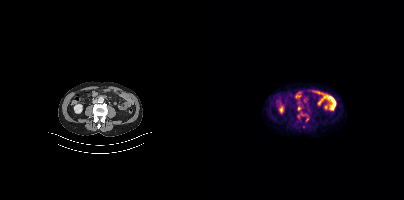
{"modality":"PSMA PET/CT","view":"axial","tracer":"18F","image_size":[404,200],"boxes_on":"pet_panel","coord_format":"x0,y0,x1,y1","partial":true,"lesion_bboxes":[],"small_foci_centers":[[299,108]]}